- Left: CT. Right: PSMA PET, same axial level, 68Ga tracer
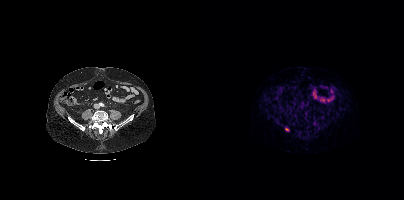
Findings: Only PSMA-avid lesion pieces thinner than 2 PET voxels on this slice (not listed).